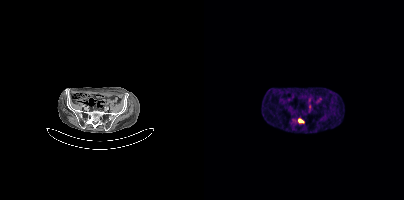
Coordinates are pixels of the whole 404×200 image, on the PET (right) panel. PSMA-avid tumor lesion bounding box (x0,y0,x1,y1): [298,119,303,123]. Small PSMA-avid focus (2 to 4 PET voxels across) near (center x, center y): (310, 106).